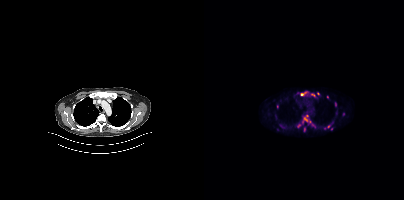
modality: PSMA PET/CT | tracer: [18F]PSMA-1007 | view: axial
Coordinates are pixels of the whole 404×200 image, on the PET (right) panel. (showing 12 of 14 foci) PSMA-avid tumor lesion bounding boxes (x0, y0)-(x1, y1): (303, 115)-(308, 122) | (297, 92)-(306, 95) | (309, 94)-(315, 96) | (335, 102)-(336, 106). Small PSMA-avid foci (2 to 4 PET voxels across) near (center x, center y): (304, 129) | (343, 114) | (299, 125) | (328, 126) | (318, 93) | (327, 96) | (277, 106) | (309, 121).